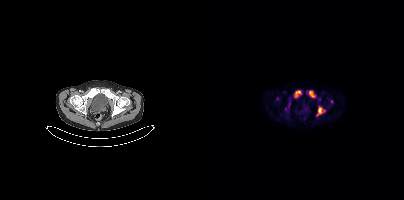
Findings: Coordinates are pixels of the whole 404×200 image, on the PET (right) panel. (showing 2 of 3 foci) PSMA-avid tumor lesion bounding boxes (x1, y1, x2, y2): x1=294 y1=90 x2=301 y2=97 | x1=308 y1=90 x2=315 y2=97.
- Paired axial CT (left) and PSMA PET (right), 18F-PSMA tracer
- slice position z = -1488 mm